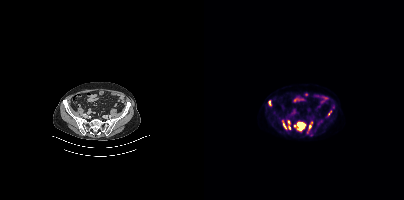
Findings: Coordinates are pixels of the whole 404×200 image, on the PET (right) panel. PSMA-avid tumor lesion bounding boxes (x1, y1, x2, y2): x1=297 y1=122 x2=305 y2=131; x1=288 y1=120 x2=290 y2=129; x1=282 y1=121 x2=286 y2=128; x1=268 y1=100 x2=271 y2=105; x1=309 y1=124 x2=311 y2=129; x1=328 y1=111 x2=331 y2=115. Small PSMA-avid foci (2 to 4 PET voxels across) near (center x, center y): (294, 125); (311, 122).
- Paired axial CT (left) and PSMA PET (right), 18F tracer
- slice 120 of 413